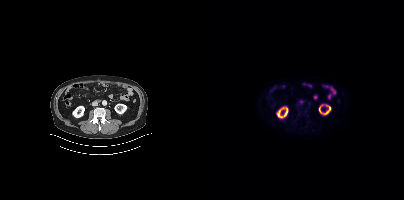
No tumor lesions annotated on this slice.